Left: CT. Right: PSMA PET, same axial level, 68Ga-PSMA tracer. Acquired on GE Discovery 690. Slice 124 of 263. PET matrix 256×256, 2.7 mm in-plane voxel size.
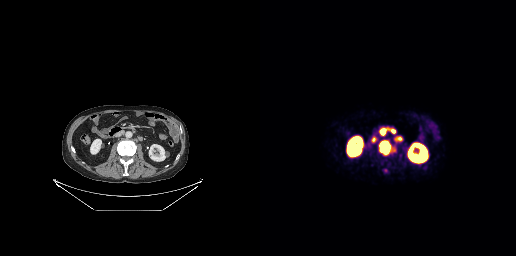
Coordinates are pixels of the whole 516×256 image, on the PET (right) panel. PSMA-avid tumor lesion bounding boxes:
| # | x0 | y0 | x1 | y1 |
|---|---|---|---|---|
| 1 | 380 | 141 | 390 | 153 |
| 2 | 395 | 137 | 402 | 140 |
| 3 | 381 | 129 | 384 | 134 |
| 4 | 391 | 129 | 395 | 132 |
Small PSMA-avid foci (2 to 4 PET voxels across) near (center x, center y): (385, 170); (373, 139).